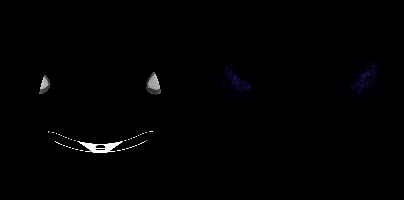
Negative for PSMA-avid disease on this slice. The head region is masked for de-identification. Two-panel axial: CT | PSMA PET, 18F-PSMA tracer. PET matrix 200×200, 4.1 mm in-plane voxel size.